- Left: CT. Right: PSMA PET, same axial level, [18F]PSMA-1007 tracer
- slice position z = -1708 mm
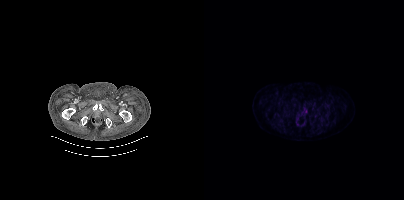
Findings: Coordinates are pixels of the whole 404×200 image, on the PET (right) panel. Small PSMA-avid focus (2 to 4 PET voxels across) near (center x, center y): (305, 111).